Technique: Paired axial CT (left) and PSMA PET (right), 18F tracer. acquired on Siemens Biograph mCT Flow 20. slice 205 of 393.
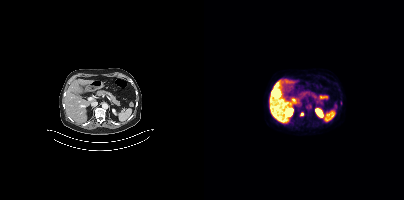
Findings: Coordinates are pixels of the whole 404×200 image, on the PET (right) panel. Small PSMA-avid foci (2 to 4 PET voxels across) near (center x, center y): (302, 114) | (340, 102).